Paired axial CT (left) and PSMA PET (right), [68Ga]Ga-PSMA-11 tracer. PET matrix 168×168, 4.1 mm in-plane voxel size.
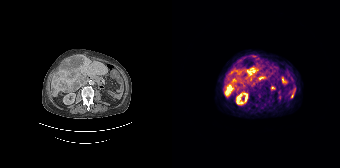
Coordinates are pixels of the whole 340×168 image, on the PET (right) panel. PSMA-avid tumor lesion bounding boxes (partial; 1 more focus not listed):
| # | x0 | y0 | x1 | y1 |
|---|---|---|---|---|
| 1 | 224 | 84 | 233 | 96 |
| 2 | 247 | 67 | 255 | 75 |
| 3 | 236 | 68 | 242 | 74 |
| 4 | 230 | 69 | 234 | 73 |
| 5 | 232 | 78 | 236 | 82 |